Two-panel axial: CT | PSMA PET, 68Ga-PSMA tracer. Slice 133 of 405. PET matrix 200×200, 4.1 mm in-plane voxel size.
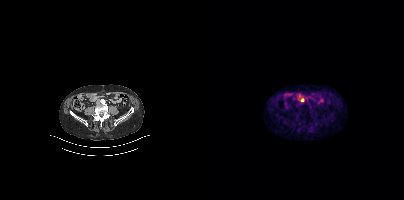
Coordinates are pixels of the whole 404×200 image, on the PET (right) panel. Small PSMA-avid focus (2 to 4 PET voxels across) near (center x, center y): (302, 99).